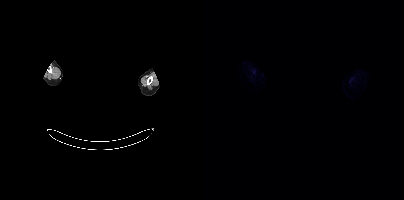
- Left: CT. Right: PSMA PET, same axial level, 18F tracer
- slice 387 of 395
- PET matrix 200×200, 4.1 mm in-plane voxel size
- any black rectangle over the head is a privacy mask, not anatomy
Findings: Negative for PSMA-avid disease on this slice.